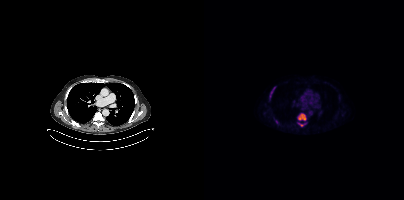
{"modality":"PSMA PET/CT","view":"axial","tracer":"[18F]PSMA-1007","image_size":[404,200],"boxes_on":"pet_panel","coord_format":"x0,y0,x1,y1","lesion_bboxes":[[297,113,306,120],[270,87,275,97],[298,123,306,126]],"small_foci_centers":[[276,121]]}